Paired axial CT (left) and PSMA PET (right), 18F-PSMA tracer.
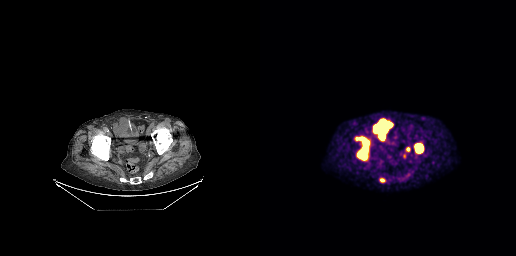
Coordinates are pixels of the whole 516×256 image, on the PET (right) panel. PSMA-avid tumor lesion bounding boxes (x0,y0,x1,y1): [373,119,392,140] [356,137,369,160] [415,144,423,152] [379,178,385,182]. Small PSMA-avid focus (2 to 4 PET voxels across) near (center x, center y): (408, 149).